modality: PSMA PET/CT | tracer: 18F | view: axial | PET matrix: 200×200
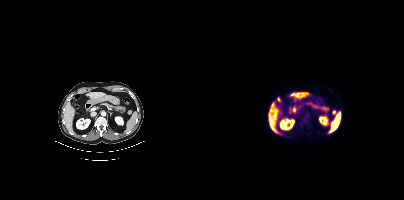
Coordinates are pixels of the whole 404×200 image, on the PET (right) panel. PSMA-avid tumor lesion bounding box (x0, y0)-(x1, y1): (332, 110)-(336, 114).